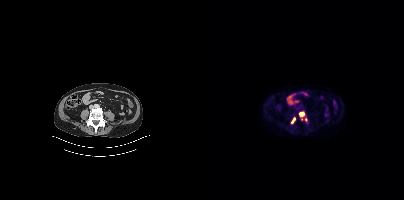
{"modality":"PSMA PET/CT","view":"axial","tracer":"[18F]PSMA-1007","image_size":[404,200],"boxes_on":"pet_panel","coord_format":"x0,y0,x1,y1","partial":true,"lesion_bboxes":[[292,118,295,122]],"small_foci_centers":[[301,113]]}